Left: CT. Right: PSMA PET, same axial level, 18F tracer. PET matrix 256×256, 2.7 mm in-plane voxel size.
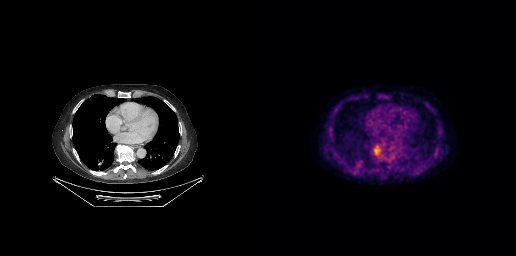
Negative for PSMA-avid disease on this slice.